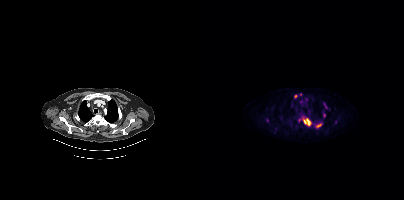
Coordinates are pixels of the whole 404×200 image, on the PET (right) panel. (showing 8 of 10 foci) PSMA-avid tumor lesion bounding boxes (x1, y1, x2, y2): x1=303 y1=119 x2=310 y2=125 | x1=323 y1=102 x2=327 y2=108 | x1=316 y1=124 x2=320 y2=127. Small PSMA-avid foci (2 to 4 PET voxels across) near (center x, center y): (295, 96) | (306, 99) | (267, 120) | (324, 115) | (299, 119).